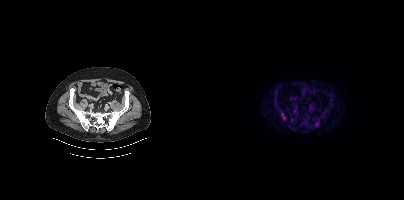
Findings: Coordinates are pixels of the whole 404×200 image, on the PET (right) panel. (showing 9 of 10 foci) PSMA-avid tumor lesion bounding boxes (x1, y1, x2, y2): x1=276 y1=105 x2=286 y2=120; x1=314 y1=119 x2=320 y2=126; x1=273 y1=89 x2=278 y2=96; x1=293 y1=108 x2=297 y2=112; x1=324 y1=109 x2=328 y2=113; x1=330 y1=98 x2=332 y2=103; x1=306 y1=123 x2=309 y2=127. Small PSMA-avid foci (2 to 4 PET voxels across) near (center x, center y): (275, 101); (294, 123).
Technique: Paired axial CT (left) and PSMA PET (right), 18F tracer. acquired on Siemens Biograph mCT Flow 20. slice 138 of 464. PET matrix 200×200, 4.1 mm in-plane voxel size.